- Paired axial CT (left) and PSMA PET (right), [68Ga]Ga-PSMA-11 tracer
- acquired on Siemens Biograph 64-4R TruePoint
- slice position z = -1346 mm
- PET matrix 168×168, 4.1 mm in-plane voxel size
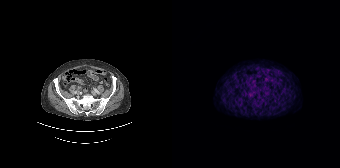
Findings: This slice has no annotated PSMA-avid lesion.